Technique: Left: CT. Right: PSMA PET, same axial level, 18F tracer. acquired on Siemens Biograph mCT Flow 20.
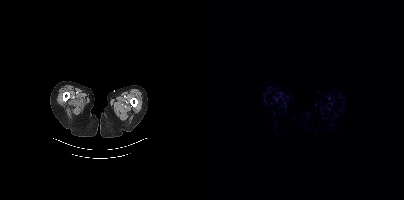
Findings: Negative for PSMA-avid disease on this slice.